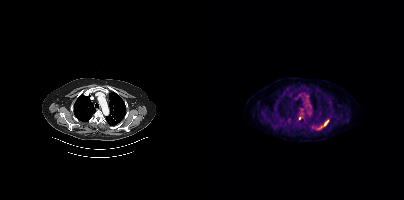
Coordinates are pixels of the whole 404×200 image, on the PET (right) panel. (showing 2 of 3 foci) PSMA-avid tumor lesion bounding boxes (x1, y1, x2, y2): x1=316 y1=125 x2=322 y2=129 | x1=324 y1=121 x2=327 y2=125.